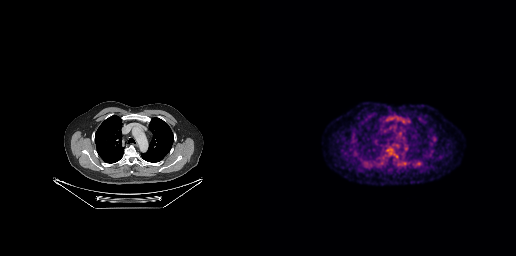
{"modality":"PSMA PET/CT","view":"axial","tracer":"18F","image_size":[516,256],"boxes_on":"pet_panel","coord_format":"x0,y0,x1,y1","lesion_bboxes":[],"small_foci_centers":[[396,156]]}